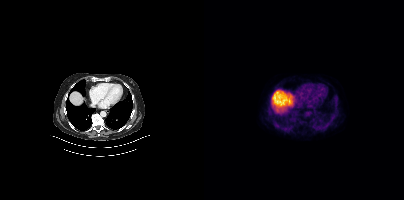
modality: PSMA PET/CT | tracer: 18F | view: axial | PET matrix: 200×200
No PSMA-avid tumor lesions on this slice.